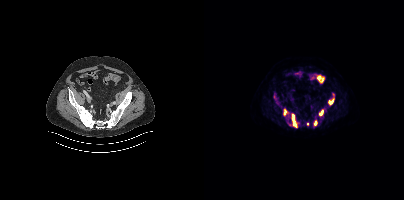
- Paired axial CT (left) and PSMA PET (right), [18F]PSMA-1007 tracer
- slice 112 of 454
- PET matrix 200×200, 4.1 mm in-plane voxel size
Findings: Coordinates are pixels of the whole 404×200 image, on the PET (right) panel. (showing 6 of 7 foci) PSMA-avid tumor lesion bounding boxes (x1, y1, x2, y2): x1=287 y1=114 x2=296 y2=127 | x1=328 y1=97 x2=333 y2=104 | x1=283 y1=109 x2=288 y2=115 | x1=319 y1=111 x2=323 y2=115 | x1=314 y1=121 x2=316 y2=125. Small PSMA-avid focus (2 to 4 PET voxels across) near (center x, center y): (307, 124).